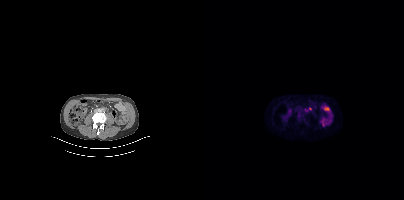
Coordinates are pixels of the whole 404×200 image, on the PET (right) panel. PSMA-avid tumor lesion bounding box (x0,y0,x1,y1): [305,107,311,111].